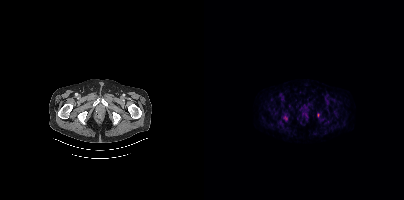
Two-panel axial: CT | PSMA PET, [18F]PSMA-1007 tracer. Only PSMA-avid lesion pieces thinner than 2 PET voxels on this slice (not listed).